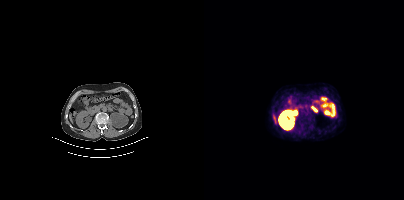
Left: CT. Right: PSMA PET, same axial level, 68Ga-PSMA tracer. Slice 180 of 409. PET matrix 200×200, 4.1 mm in-plane voxel size. No PSMA-avid tumor lesions on this slice.